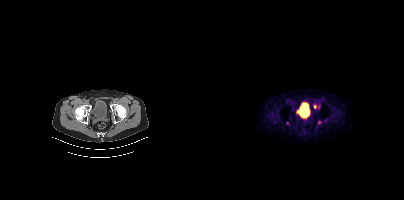
Paired axial CT (left) and PSMA PET (right), 68Ga-PSMA tracer. Slice 65 of 409. Coordinates are pixels of the whole 404×200 image, on the PET (right) panel. (showing 2 of 3 foci) Small PSMA-avid foci (2 to 4 PET voxels across) near (center x, center y): (287, 123); (314, 106).